Facial anatomy redacted by setting a rectangular region of the head to black.
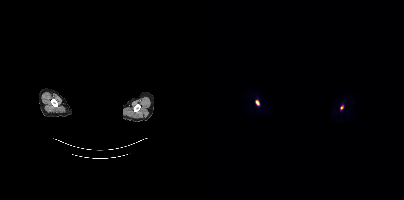
Coordinates are pixels of the whole 404×200 image, on the PET (right) panel. Small PSMA-avid foci (2 to 4 PET voxels across) near (center x, center y): (257, 102); (341, 107).